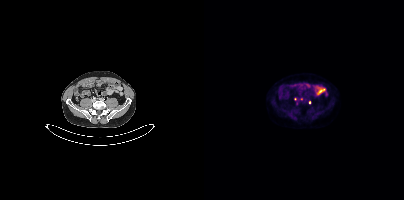
{"modality":"PSMA PET/CT","view":"axial","tracer":"[18F]PSMA-1007","image_size":[404,200],"boxes_on":"pet_panel","coord_format":"x0,y0,x1,y1","lesion_bboxes":[],"small_foci_centers":[[295,99],[309,102],[301,98]]}